modality: PSMA PET/CT | tracer: [18F]PSMA-1007 | view: axial | PET matrix: 256×256
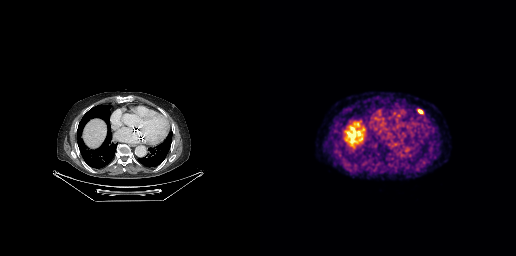
Coordinates are pixels of the whole 516×256 image, on the PET (right) panel. Small PSMA-avid focus (2 to 4 PET voxels across) near (center x, center y): (419, 111).